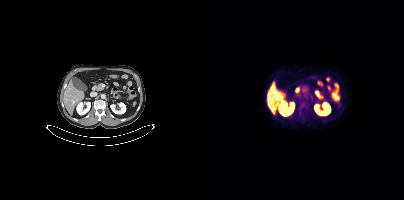
No PSMA-avid tumor lesions on this slice.
modality: PSMA PET/CT | tracer: 18F | view: axial